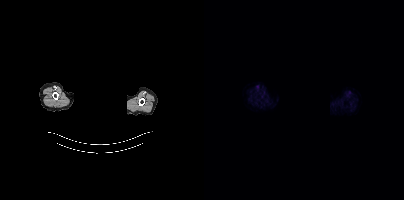
Left: CT. Right: PSMA PET, same axial level, [18F]PSMA-1007 tracer. PET matrix 200×200, 4.1 mm in-plane voxel size. A rectangular block over the head has been blanked out for de-identification. This slice has no annotated PSMA-avid lesion.